Technique: Two-panel axial: CT | PSMA PET, 18F tracer.
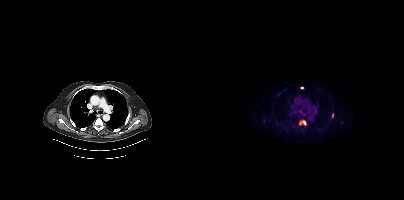
Findings: Coordinates are pixels of the whole 404×200 image, on the PET (right) panel. (showing 5 of 7 foci) PSMA-avid tumor lesion bounding boxes (x0,y0,x1,y1): [299,121,305,125]; [332,113,333,117]. Small PSMA-avid foci (2 to 4 PET voxels across) near (center x, center y): (284, 89); (302, 87); (263, 121).